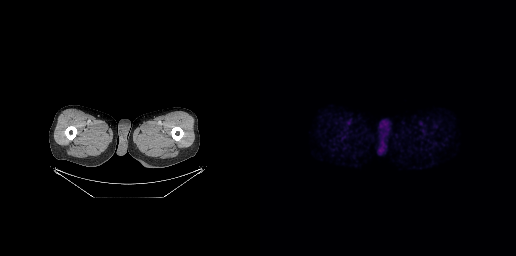
modality: PSMA PET/CT | tracer: 18F | view: axial | PET matrix: 256×256
Negative for PSMA-avid disease on this slice.